Technique: Left: CT. Right: PSMA PET, same axial level, [18F]PSMA-1007 tracer. acquired on GE Discovery 690. slice 110 of 299.
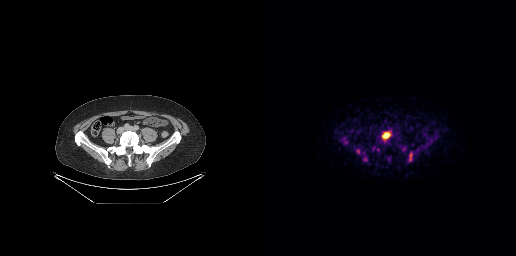
Findings: Coordinates are pixels of the whole 516×256 image, on the PET (right) panel. (showing 4 of 6 foci) PSMA-avid tumor lesion bounding boxes (x0,y0,x1,y1): [382,131,391,140] [356,149,360,153] [363,157,367,161] [410,153,411,160].